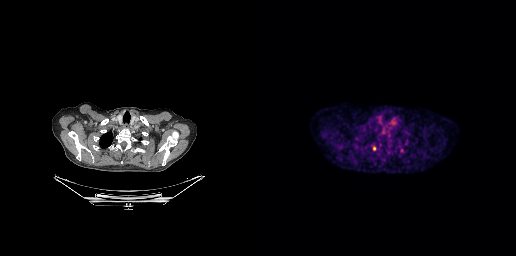
- Left: CT. Right: PSMA PET, same axial level, [18F]PSMA-1007 tracer
- slice 225 of 263
- PET matrix 256×256, 2.7 mm in-plane voxel size
Findings: Coordinates are pixels of the whole 516×256 image, on the PET (right) panel. PSMA-avid tumor lesion bounding box (x0,y0,x1,y1): [373,146,375,150].